Technique: Paired axial CT (left) and PSMA PET (right), 68Ga-PSMA tracer. slice position z = -820 mm.
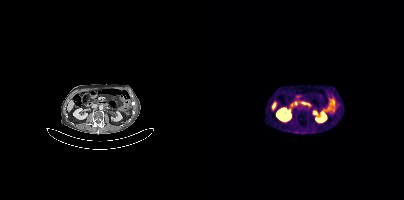
Findings: This slice has no annotated PSMA-avid lesion.